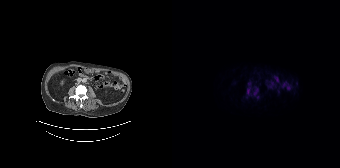
Left: CT. Right: PSMA PET, same axial level, 18F tracer. Slice 74 of 165.
Coordinates are pixels of the whole 340×168 image, on the PET (right) panel. PSMA-avid tumor lesion bounding boxes (partial; 2 more foci not listed):
| # | x0 | y0 | x1 | y1 |
|---|---|---|---|---|
| 1 | 253 | 87 | 258 | 95 |
| 2 | 247 | 87 | 250 | 95 |
Small PSMA-avid foci (2 to 4 PET voxels across) near (center x, center y): (257, 97); (249, 83).